- Left: CT. Right: PSMA PET, same axial level, 18F-PSMA tracer
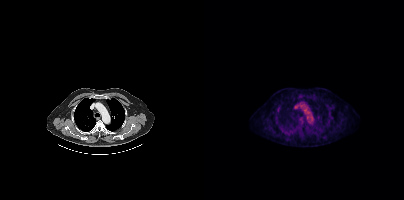
Findings: Coordinates are pixels of the whole 404×200 image, on the PET (right) panel. Small PSMA-avid focus (2 to 4 PET voxels across) near (center x, center y): (278, 110).